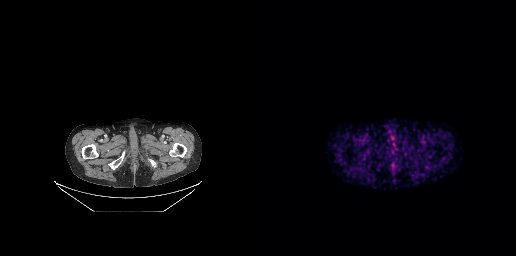
This slice has no annotated PSMA-avid lesion. Left: CT. Right: PSMA PET, same axial level, [68Ga]Ga-PSMA-11 tracer. PET matrix 256×256, 2.7 mm in-plane voxel size.